modality: PSMA PET/CT | tracer: [18F]PSMA-1007 | view: axial
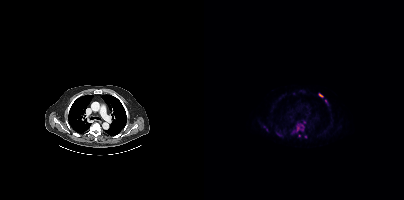
Coordinates are pixels of the whole 404×200 image, on the PET (right) panel. (showing 5 of 7 foci) Small PSMA-avid foci (2 to 4 PET voxels across) near (center x, center y): (320, 94); (297, 128); (325, 101); (277, 133); (305, 136).